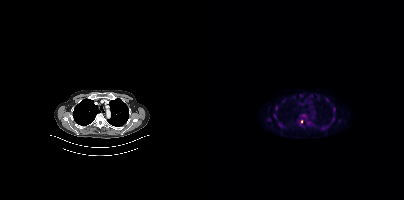
modality: PSMA PET/CT | tracer: 18F-PSMA | view: axial
Coordinates are pixels of the whole 404×200 image, on the PET (right) panel. (showing 6 of 8 foci) Small PSMA-avid foci (2 to 4 PET voxels across) near (center x, center y): (276, 107); (334, 109); (275, 115); (269, 119); (301, 121); (333, 118).